Technique: Two-panel axial: CT | PSMA PET, 18F-PSMA tracer.
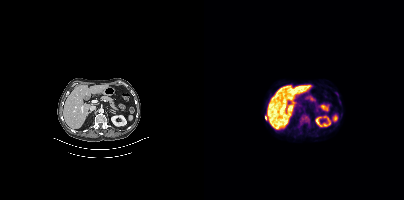
Findings: Coordinates are pixels of the whole 404×200 image, on the PET (right) panel. PSMA-avid tumor lesion bounding box (x1, y1, x2, y2): x1=300 y1=114 x2=309 y2=123. Small PSMA-avid focus (2 to 4 PET voxels across) near (center x, center y): (265, 117).